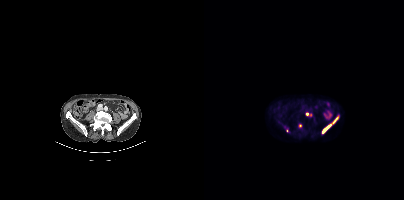
Two-panel axial: CT | PSMA PET, 18F-PSMA tracer. Acquired on Siemens Biograph mCT Flow 20.
Coordinates are pixels of the whole 404×200 image, on the PET (right) panel. PSMA-avid tumor lesion bounding boxes (partial; 1 more focus not listed):
| # | x0 | y0 | x1 | y1 |
|---|---|---|---|---|
| 1 | 322 | 116 | 338 | 133 |
Small PSMA-avid foci (2 to 4 PET voxels across) near (center x, center y): (310, 114); (300, 125); (306, 113).